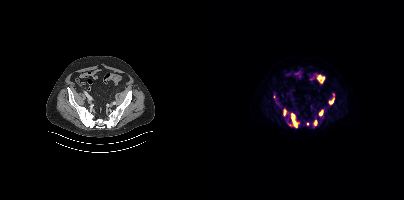
Coordinates are pixels of the whole 404×200 image, on the PET (right) panel. PSMA-avid tumor lesion bounding boxes (x0, y0)-(x1, y1): (287, 113)-(297, 127) | (329, 98)-(334, 104) | (283, 109)-(286, 115) | (319, 110)-(323, 115) | (314, 121)-(316, 125). Small PSMA-avid foci (2 to 4 PET voxels across) near (center x, center y): (307, 124) | (274, 96).